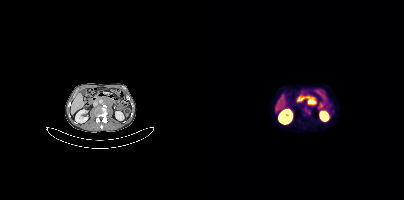
Findings: Coordinates are pixels of the whole 404×200 image, on the PET (right) panel. PSMA-avid tumor lesion bounding boxes (x0,y0,x1,y1): [305,96,316,105] [305,108,310,114].
Technique: Two-panel axial: CT | PSMA PET, 68Ga tracer.